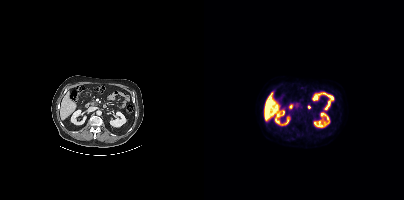
{"modality":"PSMA PET/CT","view":"axial","tracer":"18F-PSMA","image_size":[404,200],"boxes_on":"pet_panel","coord_format":"x0,y0,x1,y1","psma_avid_lesions":false}